- Left: CT. Right: PSMA PET, same axial level, 18F tracer
- slice position z = -770 mm
- PET matrix 200×200, 4.1 mm in-plane voxel size
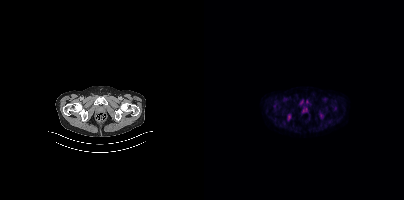
Findings: This slice has no annotated PSMA-avid lesion.